modality: PSMA PET/CT | tracer: 18F-PSMA | view: axial | PET matrix: 200×200
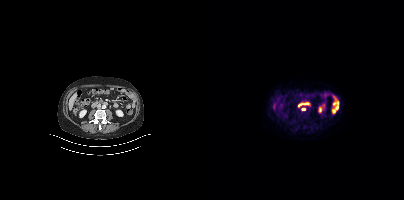
Coordinates are pixels of the whole 404×200 image, on the PET (right) panel. PSMA-avid tumor lesion bounding box (x0, y0)-(x1, y1): (301, 107)-(305, 110).